Technique: Paired axial CT (left) and PSMA PET (right), 18F tracer.
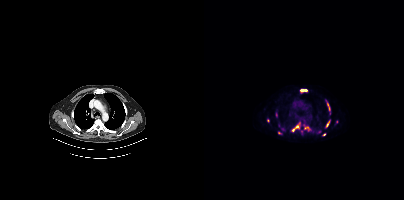
Findings: Coordinates are pixels of the whole 404×200 image, on the PET (right) panel. (showing 7 of 12 foci) PSMA-avid tumor lesion bounding boxes (x0, y0)-(x1, y1): (300, 89)-(307, 91); (292, 126)-(298, 131); (326, 121)-(329, 127). Small PSMA-avid foci (2 to 4 PET voxels across) near (center x, center y): (276, 114); (324, 134); (327, 104); (305, 128).